Left: CT. Right: PSMA PET, same axial level, 68Ga-PSMA tracer. Acquired on GE Discovery 690. Slice 118 of 299. PET matrix 256×256, 2.7 mm in-plane voxel size.
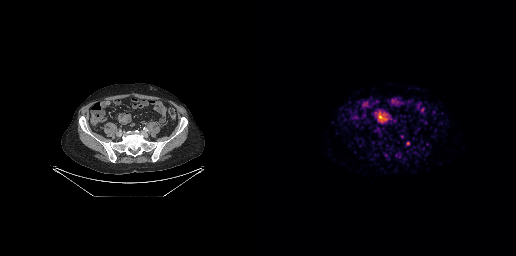
Coordinates are pixels of the whole 516×256 image, on the PET (right) panel. Small PSMA-avid focus (2 to 4 PET voxels across) near (center x, center y): (408, 143).